Two-panel axial: CT | PSMA PET, 18F-PSMA tracer. Acquired on Siemens Biograph mCT Flow 20. Slice 314 of 395. PET matrix 200×200, 4.1 mm in-plane voxel size.
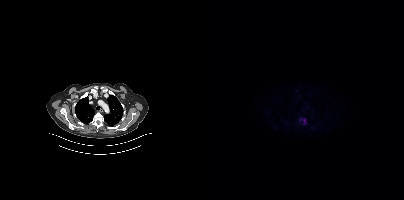
Coordinates are pixels of the whole 404×200 image, on the PET (right) panel. PSMA-avid tumor lesion bounding box (x0, y0)-(x1, y1): (303, 118)-(306, 124). Small PSMA-avid focus (2 to 4 PET voxels across) near (center x, center y): (300, 119).